Paired axial CT (left) and PSMA PET (right), 68Ga tracer. PET matrix 200×200, 4.1 mm in-plane voxel size.
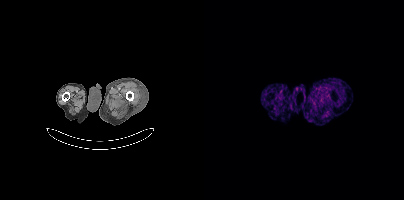
No tumor lesions annotated on this slice.